Technique: Left: CT. Right: PSMA PET, same axial level, [18F]PSMA-1007 tracer. acquired on Siemens Biograph mCT Flow 20. slice position z = -683 mm.
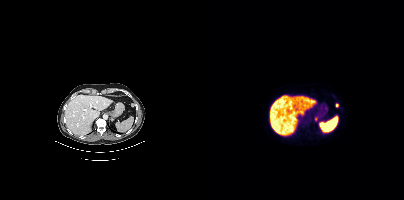
Findings: Coordinates are pixels of the whole 404×200 image, on the PET (right) panel. PSMA-avid tumor lesion bounding boxes (x0,y0,x1,y1): [315,117,318,121] [336,103,338,107].